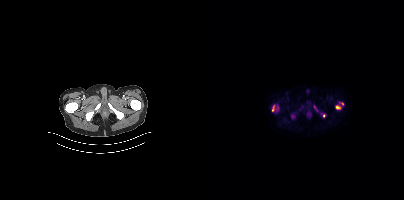
Coordinates are pixels of the whole 404×200 image, on the PET (right) panel. PSMA-avid tumor lesion bounding boxes (x0,y0,x1,y1): [335,105,340,109]; [272,104,278,111]; [291,114,295,118]; [314,105,318,111]. Small PSMA-avid foci (2 to 4 PET voxels across) near (center x, center y): (324, 115); (341, 103). Left: CT. Right: PSMA PET, same axial level, [18F]PSMA-1007 tracer.